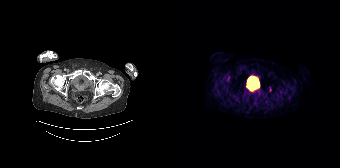
Only PSMA-avid lesion pieces thinner than 2 PET voxels on this slice (not listed). Paired axial CT (left) and PSMA PET (right), 68Ga tracer. Slice 63 of 195.